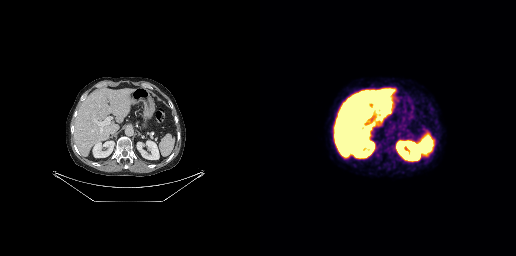
No tumor lesions annotated on this slice.